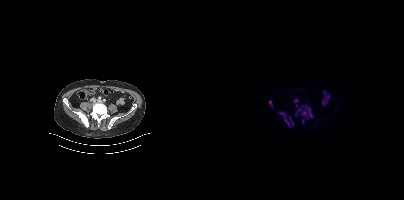
Coordinates are pixels of the whole 404×200 image, on the PET (right) panel. PSMA-avid tumor lesion bounding boxes (x1, y1, x2, y2): x1=297 y1=105 x2=313 y2=117 | x1=279 y1=112 x2=293 y2=126 | x1=302 y1=118 x2=305 y2=123 | x1=269 y1=101 x2=272 y2=106. Small PSMA-avid focus (2 to 4 PET voxels across) near (center x, center y): (295, 100). Two-panel axial: CT | PSMA PET, [18F]PSMA-1007 tracer.